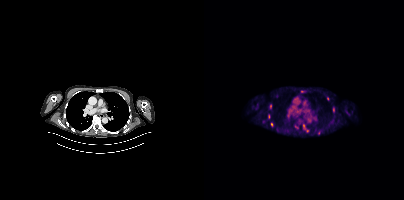
{"modality":"PSMA PET/CT","view":"axial","tracer":"18F","image_size":[404,200],"boxes_on":"pet_panel","coord_format":"x0,y0,x1,y1","partial":true,"lesion_bboxes":[],"small_foci_centers":[[333,109],[271,124]]}